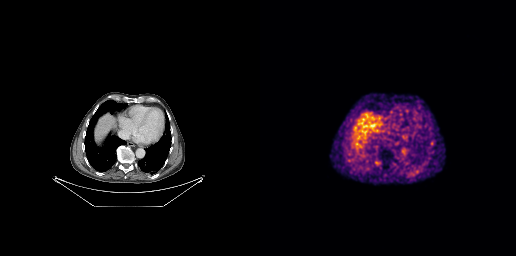
Coordinates are pixels of the whole 516×256 image, on the PET (right) panel. PSMA-avid tumor lesion bounding box (x0,y0,x1,y1): [430,141,433,145]. Small PSMA-avid focus (2 to 4 PET voxels across) near (center x, center y): (376, 163). Two-panel axial: CT | PSMA PET, [68Ga]Ga-PSMA-11 tracer. Slice 161 of 263. PET matrix 256×256, 2.7 mm in-plane voxel size.